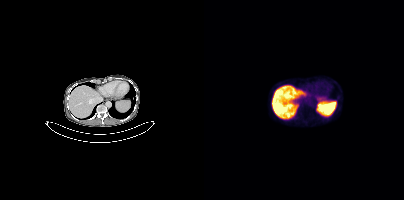
This slice has no annotated PSMA-avid lesion.